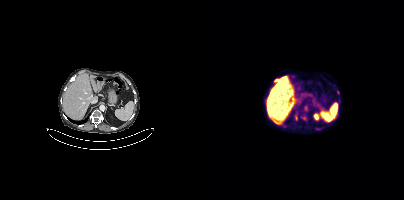
Left: CT. Right: PSMA PET, same axial level, 18F tracer. PET matrix 200×200, 4.1 mm in-plane voxel size.
Coordinates are pixels of the whole 404×200 image, on the PET (right) panel. PSMA-avid tumor lesion bounding boxes (partial; 1 more focus not listed):
| # | x0 | y0 | x1 | y1 |
|---|---|---|---|---|
| 1 | 295 | 115 | 297 | 120 |
| 2 | 274 | 79 | 278 | 81 |
| 3 | 301 | 117 | 305 | 119 |